Left: CT. Right: PSMA PET, same axial level, 18F tracer. Acquired on Siemens Biograph mCT Flow 20. PET matrix 200×200, 4.1 mm in-plane voxel size.
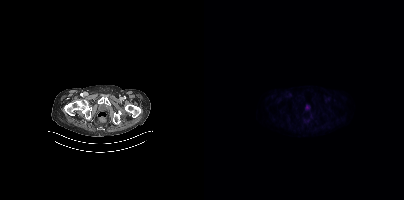
Negative for PSMA-avid disease on this slice.